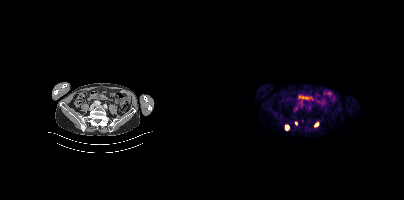
- Left: CT. Right: PSMA PET, same axial level, [18F]PSMA-1007 tracer
- PET matrix 200×200, 4.1 mm in-plane voxel size
Findings: Coordinates are pixels of the whole 404×200 image, on the PET (right) panel. PSMA-avid tumor lesion bounding boxes (x0, y0)-(x1, y1): (284, 124)-(289, 130) / (314, 123)-(318, 126) / (295, 121)-(297, 125).